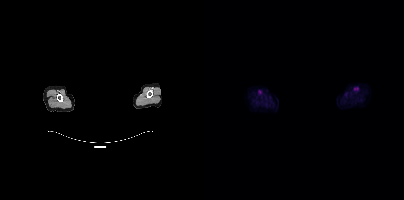
This slice has no annotated PSMA-avid lesion. Paired axial CT (left) and PSMA PET (right), 18F-PSMA tracer. Acquired on Siemens Biograph mCT Flow 20. Slice position z = -156 mm. An anonymization step blacked out a rectangle over the head in this scan.